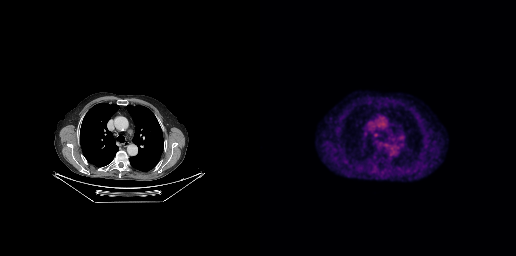
Coordinates are pixels of the whole 516×256 image, on the PET (right) panel. PSMA-avid tumor lesion bounding box (x0, y0)-(x1, y1): (374, 132)-(377, 136). Two-panel axial: CT | PSMA PET, 18F-PSMA tracer.